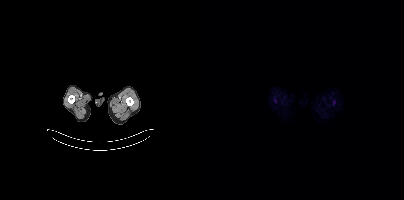
Technique: Two-panel axial: CT | PSMA PET, 18F-PSMA tracer. acquired on Siemens Biograph mCT Flow 20. PET matrix 200×200, 4.1 mm in-plane voxel size.
Findings: No tumor lesions annotated on this slice.